Left: CT. Right: PSMA PET, same axial level, 18F tracer. Acquired on Siemens Biograph mCT Flow 20. Slice 269 of 448. PET matrix 200×200, 4.1 mm in-plane voxel size.
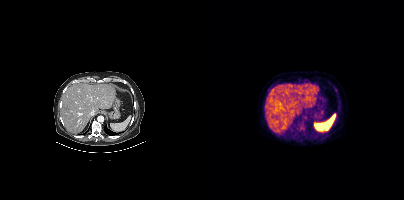
Coordinates are pixels of the whole 404×200 image, on the PET (right) panel. Small PSMA-avid focus (2 to 4 PET voxels across) near (center x, center y): (302, 128).